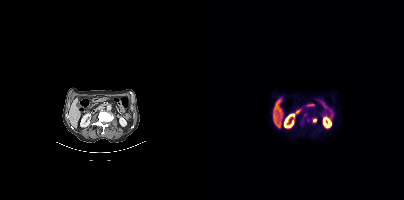
- Paired axial CT (left) and PSMA PET (right), [18F]PSMA-1007 tracer
- acquired on Siemens Biograph mCT Flow 20
- slice position z = -199 mm
Findings: Coordinates are pixels of the whole 404×200 image, on the PET (right) panel. Small PSMA-avid foci (2 to 4 PET voxels across) near (center x, center y): (314, 120); (304, 114).